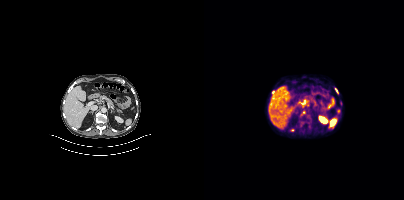
- Two-panel axial: CT | PSMA PET, 18F tracer
- slice position z = -666 mm
Findings: Coordinates are pixels of the whole 404×200 image, on the PET (right) panel. PSMA-avid tumor lesion bounding boxes (x0, y0)-(x1, y1): (301, 111)-(305, 115) / (335, 88)-(338, 93). Small PSMA-avid foci (2 to 4 PET voxels across) near (center x, center y): (273, 92) / (292, 130).